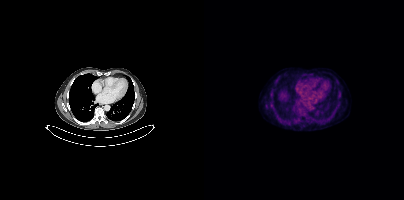
This slice has no annotated PSMA-avid lesion.
modality: PSMA PET/CT | tracer: 18F-PSMA | view: axial | PET matrix: 200×200